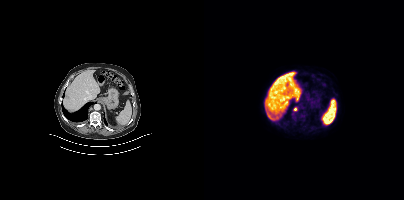
Technique: Left: CT. Right: PSMA PET, same axial level, 18F tracer. slice 224 of 413. PET matrix 200×200, 4.1 mm in-plane voxel size.
Findings: Coordinates are pixels of the whole 404×200 image, on the PET (right) panel. Small PSMA-avid focus (2 to 4 PET voxels across) near (center x, center y): (295, 109).